- Two-panel axial: CT | PSMA PET, [18F]PSMA-1007 tracer
- PET matrix 200×200, 4.1 mm in-plane voxel size
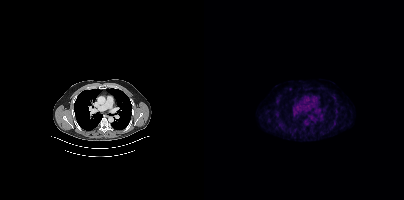
Findings: No tumor lesions annotated on this slice.